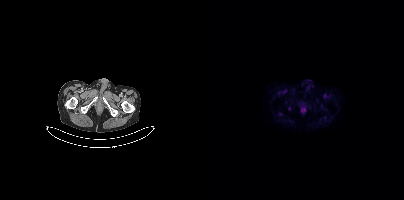
Left: CT. Right: PSMA PET, same axial level, 18F tracer. Acquired on Siemens Biograph mCT Flow 20. Slice position z = -846 mm. This slice has no annotated PSMA-avid lesion.